Paired axial CT (left) and PSMA PET (right), 68Ga tracer. Acquired on Siemens Biograph mCT Flow 20.
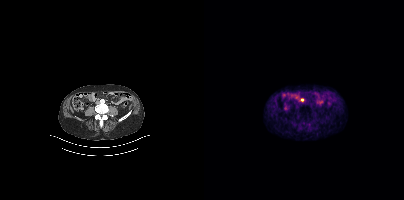
Coordinates are pixels of the whole 404×200 image, on the PET (right) panel. Small PSMA-avid focus (2 to 4 PET voxels across) near (center x, center y): (302, 99).